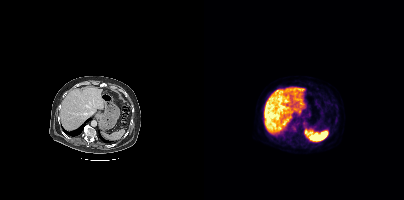
- Two-panel axial: CT | PSMA PET, [18F]PSMA-1007 tracer
- acquired on Siemens Biograph mCT Flow 20
- slice 252 of 431
- PET matrix 200×200, 4.1 mm in-plane voxel size
Findings: This slice has no annotated PSMA-avid lesion.